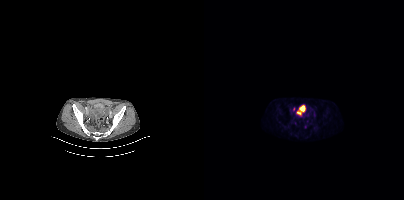
{"modality":"PSMA PET/CT","view":"axial","tracer":"18F-PSMA","image_size":[404,200],"boxes_on":"pet_panel","coord_format":"x0,y0,x1,y1","lesion_bboxes":[[296,105,305,115]],"small_foci_centers":[[294,108]]}